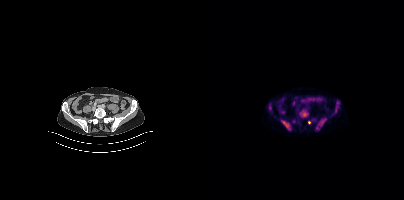
{"modality":"PSMA PET/CT","view":"axial","tracer":"18F","image_size":[404,200],"boxes_on":"pet_panel","coord_format":"x0,y0,x1,y1","partial":true,"lesion_bboxes":[[316,118,325,129],[299,109,308,117],[281,120,291,130]],"small_foci_centers":[[309,122]]}